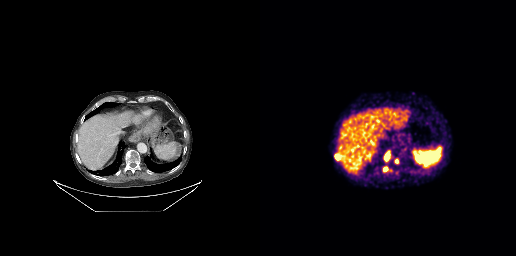
Findings: Coordinates are pixels of the whole 516×256 image, on the PET (right) panel. PSMA-avid tumor lesion bounding boxes (x0, y0)-(x1, y1): (384, 150)-(390, 159) / (335, 154)-(341, 160) / (383, 166)-(388, 171). Small PSMA-avid foci (2 to 4 PET voxels across) near (center x, center y): (377, 173) / (396, 161).
- Left: CT. Right: PSMA PET, same axial level, [68Ga]Ga-PSMA-11 tracer